Paired axial CT (left) and PSMA PET (right), [18F]PSMA-1007 tracer. Acquired on Siemens Biograph mCT Flow 20. Slice position z = -1067 mm. PET matrix 200×200, 4.1 mm in-plane voxel size.
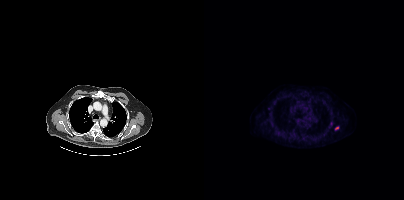
Coordinates are pixels of the whole 404×200 image, on the PET (right) panel. Small PSMA-avid focus (2 to 4 PET voxels across) near (center x, center y): (337, 127).